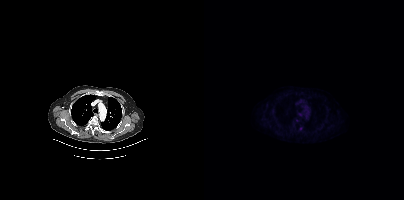
Findings: No tumor lesions annotated on this slice.
Technique: Paired axial CT (left) and PSMA PET (right), 18F tracer. slice position z = -488 mm.